Technique: Paired axial CT (left) and PSMA PET (right), 18F-PSMA tracer. acquired on Siemens Biograph mCT Flow 20.
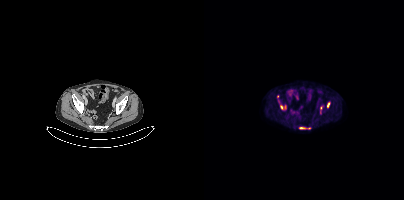
Findings: Coordinates are pixels of the whole 404×200 image, on the PET (right) panel. (showing 6 of 7 foci) PSMA-avid tumor lesion bounding boxes (x0, y0)-(x1, y1): (280, 105)-(286, 109) / (327, 102)-(330, 107) / (299, 127)-(305, 128). Small PSMA-avid foci (2 to 4 PET voxels across) near (center x, center y): (321, 107) / (277, 96) / (320, 112).